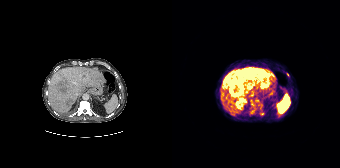
Coordinates are pixels of the whole 340×168 image, on the PET (right) panel. (showing 5 of 6 foci) PSMA-avid tumor lesion bounding boxes (x0, y0)-(x1, y1): (224, 69)-(267, 93) / (261, 82)-(269, 88) / (238, 100)-(243, 104). Small PSMA-avid foci (2 to 4 PET voxels across) near (center x, center y): (250, 87) / (287, 74).